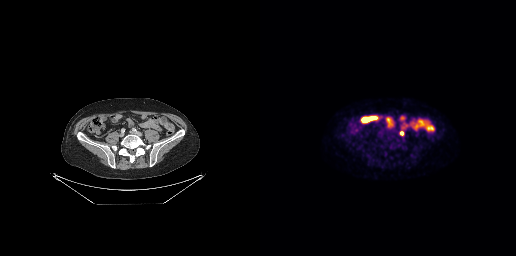
- Paired axial CT (left) and PSMA PET (right), [18F]PSMA-1007 tracer
- acquired on GE Discovery 690
- PET matrix 256×256, 2.7 mm in-plane voxel size
Findings: Coordinates are pixels of the whole 516×256 image, on the PET (right) panel. Small PSMA-avid focus (2 to 4 PET voxels across) near (center x, center y): (401, 133).